Technique: Left: CT. Right: PSMA PET, same axial level, [18F]PSMA-1007 tracer. acquired on GE Discovery 690. slice 74 of 299.
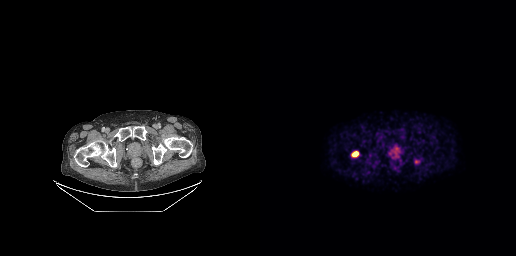
Findings: Coordinates are pixels of the whole 516×256 image, on the PET (right) panel. PSMA-avid tumor lesion bounding boxes (x1, y1, x2, y2): x1=352 y1=151 x2=358 y2=156; x1=415 y1=160 x2=419 y2=163.